modality: PSMA PET/CT | tracer: [18F]PSMA-1007 | view: axial
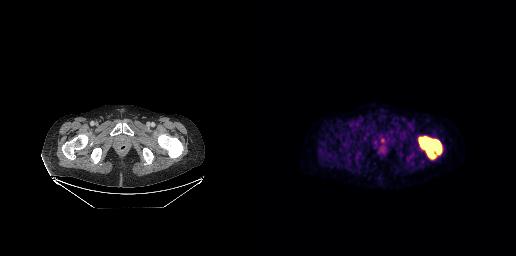
Coordinates are pixels of the whole 516×256 image, on the PET (right) panel. PSMA-avid tumor lesion bounding box (x1, y1, x2, y2): x1=418 y1=136 x2=442 y2=159.